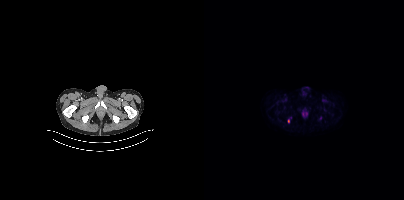
Paired axial CT (left) and PSMA PET (right), 18F-PSMA tracer. Slice position z = -886 mm. Coordinates are pixels of the whole 404×200 image, on the PET (right) panel. Small PSMA-avid focus (2 to 4 PET voxels across) near (center x, center y): (288, 121).